Paired axial CT (left) and PSMA PET (right), [18F]PSMA-1007 tracer. Acquired on Siemens Biograph mCT Flow 20. PET matrix 200×200, 4.1 mm in-plane voxel size.
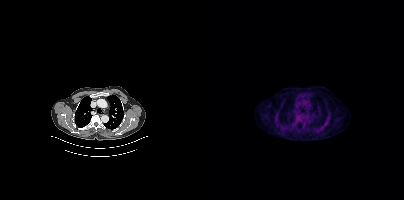
Only PSMA-avid lesion pieces thinner than 2 PET voxels on this slice (not listed).